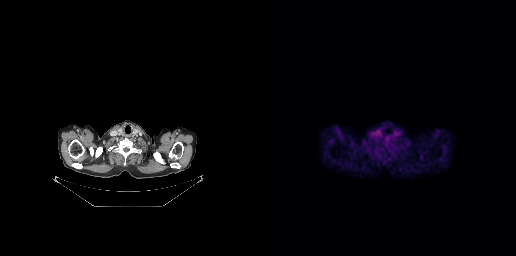
No tumor lesions annotated on this slice.